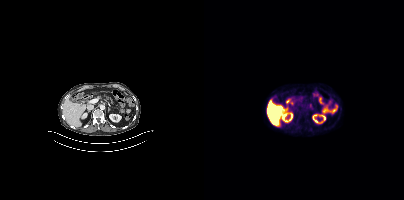
No tumor lesions annotated on this slice. Two-panel axial: CT | PSMA PET, [18F]PSMA-1007 tracer.